Two-panel axial: CT | PSMA PET, 18F-PSMA tracer. Acquired on Siemens Biograph mCT Flow 20. PET matrix 200×200, 4.1 mm in-plane voxel size.
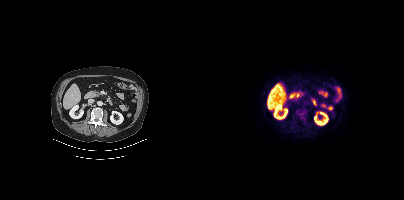
Negative for PSMA-avid disease on this slice.